Technique: Paired axial CT (left) and PSMA PET (right), [18F]PSMA-1007 tracer. PET matrix 200×200, 4.1 mm in-plane voxel size.
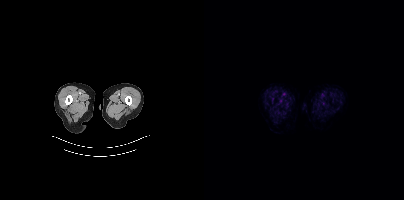
Findings: No PSMA-avid tumor lesions on this slice.